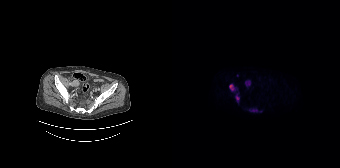
modality: PSMA PET/CT | tracer: [18F]PSMA-1007 | view: axial
Coordinates are pixels of the whole 340×168 image, on the PET (right) panel. (showing 4 of 5 foci) PSMA-avid tumor lesion bounding boxes (x1, y1, x2, y2): x1=245 y1=80 x2=250 y2=86; x1=229 y1=84 x2=234 y2=90; x1=250 y1=109 x2=257 y2=111. Small PSMA-avid focus (2 to 4 PET voxels across) near (center x, center y): (237, 97).